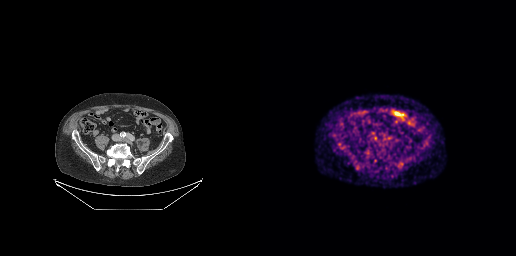
{"modality":"PSMA PET/CT","view":"axial","tracer":"18F","image_size":[516,256],"boxes_on":"pet_panel","coord_format":"x0,y0,x1,y1","psma_avid_lesions":false}